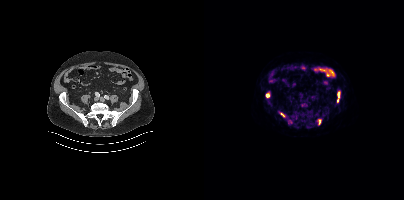
Coordinates are pixels of the whole 404×200 image, on the PET (right) panel. PSMA-avid tumor lesion bounding boxes (x0, y0)-(x1, y1): (337, 91)-(340, 97); (280, 113)-(284, 116); (319, 120)-(320, 124). Small PSMA-avid foci (2 to 4 PET voxels across) near (center x, center y): (267, 95); (337, 100).